Paired axial CT (left) and PSMA PET (right), 18F tracer. Slice position z = -602 mm.
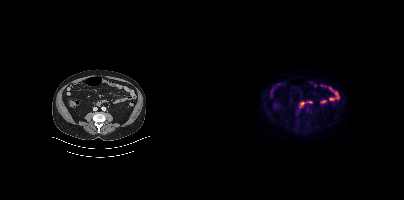
No tumor lesions annotated on this slice.